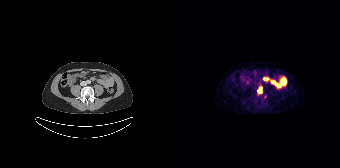
{"modality":"PSMA PET/CT","view":"axial","tracer":"68Ga","image_size":[340,168],"boxes_on":"pet_panel","coord_format":"x0,y0,x1,y1","lesion_bboxes":[[257,86,262,93]],"small_foci_centers":[[265,96]]}